Paired axial CT (left) and PSMA PET (right), [18F]PSMA-1007 tracer. PET matrix 200×200, 4.1 mm in-plane voxel size.
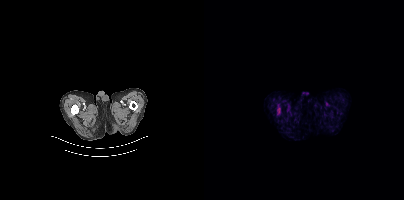
Coordinates are pixels of the whole 404×200 image, on the PET (right) panel. PSMA-avid tumor lesion bounding boxes (partial; 1 more focus not listed):
| # | x0 | y0 | x1 | y1 |
|---|---|---|---|---|
| 1 | 277 | 108 | 280 | 114 |